Technique: Paired axial CT (left) and PSMA PET (right), 18F-PSMA tracer. acquired on Siemens Biograph mCT Flow 20. slice 133 of 411.
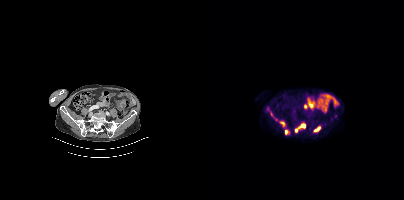
Findings: Coordinates are pixels of the whole 404×200 image, on the PET (right) panel. PSMA-avid tumor lesion bounding boxes (x0,y0,x1,y1): [295,122,305,132], [267,107,278,121], [313,126,320,132], [280,121,285,126], [285,130,289,134]. Small PSMA-avid foci (2 to 4 PET voxels across) near (center x, center y): (336, 114), (324, 124).